- Left: CT. Right: PSMA PET, same axial level, 18F tracer
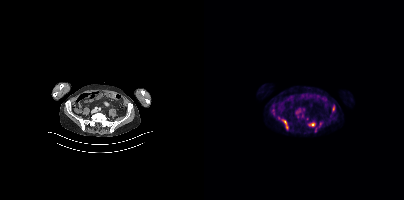
Findings: Coordinates are pixels of the whole 404×200 image, on the PET (right) panel. PSMA-avid tumor lesion bounding boxes (x0, y0)-(x1, y1): (281, 119)-(288, 129) | (309, 123)-(313, 126).